Left: CT. Right: PSMA PET, same axial level, 18F tracer. Acquired on Siemens Biograph mCT Flow 20. PET matrix 200×200, 4.1 mm in-plane voxel size.
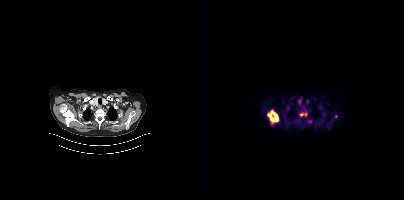
Coordinates are pixels of the whole 404×200 image, on the PET (right) panel. PSMA-avid tumor lesion bounding boxes:
| # | x0 | y0 | x1 | y1 |
|---|---|---|---|---|
| 1 | 268 | 110 | 278 | 122 |
| 2 | 300 | 112 | 307 | 116 |
| 3 | 307 | 120 | 312 | 123 |
Small PSMA-avid foci (2 to 4 PET voxels across) near (center x, center y): (336, 116); (287, 108).